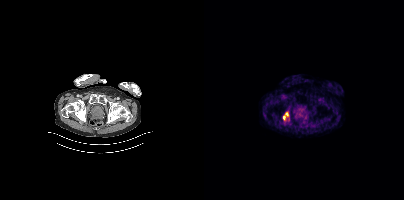
Left: CT. Right: PSMA PET, same axial level, [18F]PSMA-1007 tracer. Slice position z = -960 mm. Coordinates are pixels of the whole 404×200 image, on the PET (right) panel. PSMA-avid tumor lesion bounding box (x1, y1, x2, y2): x1=283 y1=112 x2=288 y2=119.